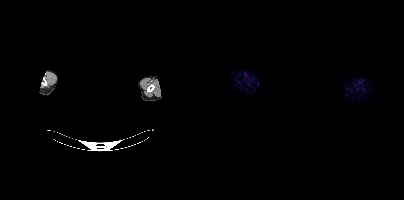
A rectangle over the head was blacked out to remove identifiable facial features.
This slice has no annotated PSMA-avid lesion.